Technique: Left: CT. Right: PSMA PET, same axial level, [18F]PSMA-1007 tracer. PET matrix 200×200, 4.1 mm in-plane voxel size.
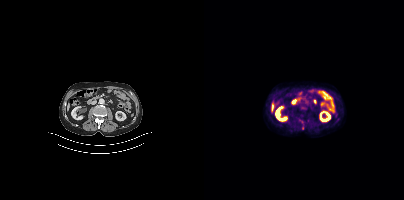
Findings: Coordinates are pixels of the whole 404×200 image, on the PET (right) panel. Small PSMA-avid focus (2 to 4 PET voxels across) near (center x, center y): (302, 128).